Two-panel axial: CT | PSMA PET, [18F]PSMA-1007 tracer. Acquired on Siemens Biograph mCT Flow 20. Slice 377 of 389. Privacy masking over the head, with the pixels inside a rectangle set to black.
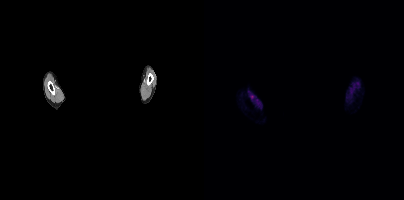
Negative for PSMA-avid disease on this slice.